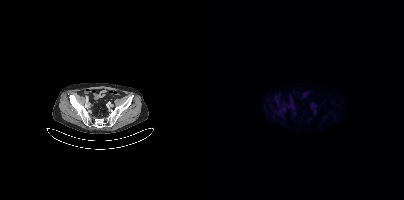
No PSMA-avid tumor lesions on this slice.